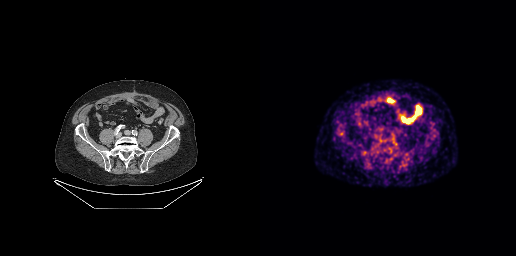
- Left: CT. Right: PSMA PET, same axial level, 18F-PSMA tracer
- slice 91 of 263
Findings: No PSMA-avid tumor lesions on this slice.